modality: PSMA PET/CT | tracer: 18F-PSMA | view: axial
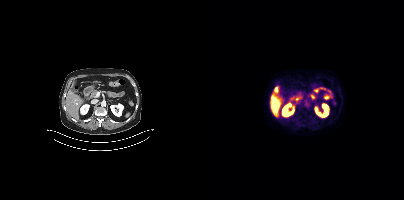
Negative for PSMA-avid disease on this slice.